Two-panel axial: CT | PSMA PET, 18F tracer.
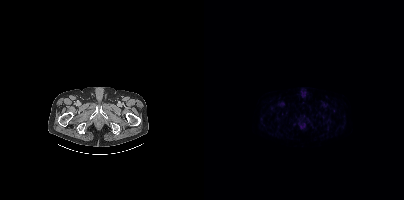
No tumor lesions annotated on this slice.